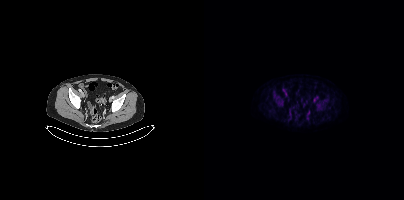
- Left: CT. Right: PSMA PET, same axial level, 18F-PSMA tracer
- acquired on Siemens Biograph mCT Flow 20
- slice 91 of 431
- PET matrix 200×200, 4.1 mm in-plane voxel size
Findings: No tumor lesions annotated on this slice.